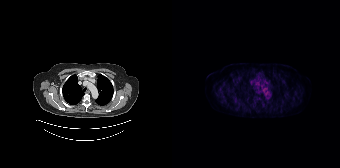
{"modality":"PSMA PET/CT","view":"axial","tracer":"18F-PSMA","image_size":[340,168],"boxes_on":"pet_panel","coord_format":"x0,y0,x1,y1","psma_avid_lesions":false}